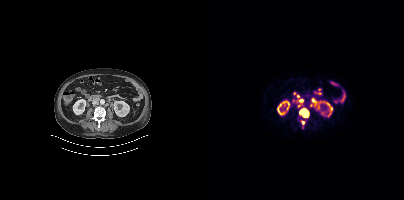
Findings: Coordinates are pixels of the whole 404×200 image, on the PET (right) panel. PSMA-avid tumor lesion bounding boxes (x0,y0,x1,y1): [299,108,309,117], [299,99,303,102]. Small PSMA-avid foci (2 to 4 PET voxels across) near (center x, center y): (302, 122), (313, 100), (311, 105), (299, 106).
Technique: Left: CT. Right: PSMA PET, same axial level, 18F tracer. slice 181 of 444. PET matrix 200×200, 4.1 mm in-plane voxel size.